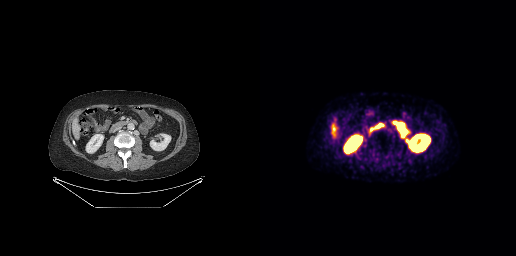
{"modality":"PSMA PET/CT","view":"axial","tracer":"18F-PSMA","image_size":[516,256],"boxes_on":"pet_panel","coord_format":"x0,y0,x1,y1","psma_avid_lesions":false}